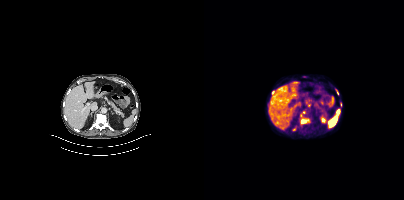
{"image_size":[404,200],"boxes_on":"pet_panel","coord_format":"x0,y0,x1,y1","partial":true,"lesion_bboxes":[[300,115,310,125],[336,90,338,94]],"small_foci_centers":[[303,112],[294,129],[273,92]],"modality":"PSMA PET/CT","view":"axial","tracer":"18F-PSMA"}